Technique: Paired axial CT (left) and PSMA PET (right), 18F tracer.
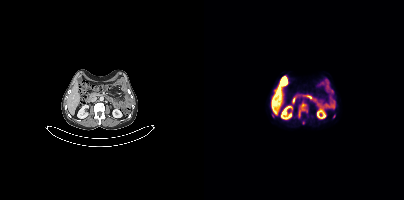
Findings: Coordinates are pixels of the whole 404×200 image, on the PET (right) panel. PSMA-avid tumor lesion bounding box (x0, y0)-(x1, y1): (298, 101)-(307, 117).